deidentification: face masked with black rectangle | modality: PSMA PET/CT | tracer: 18F-PSMA | view: axial
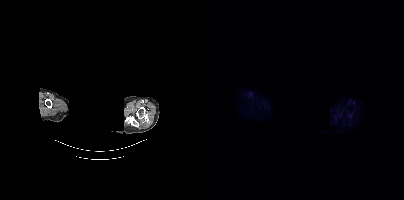
No tumor lesions annotated on this slice.